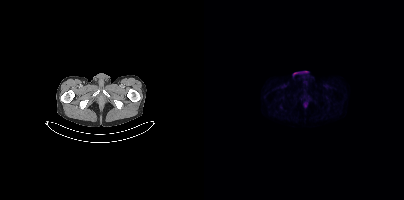
Technique: Two-panel axial: CT | PSMA PET, 18F-PSMA tracer. acquired on Siemens Biograph mCT Flow 20. slice 42 of 448.
Findings: No PSMA-avid tumor lesions on this slice.